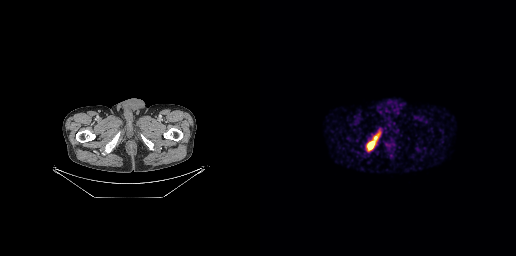
{"image_size":[516,256],"boxes_on":"pet_panel","coord_format":"x0,y0,x1,y1","lesion_bboxes":[[366,130,380,150]],"modality":"PSMA PET/CT","view":"axial","tracer":"68Ga"}